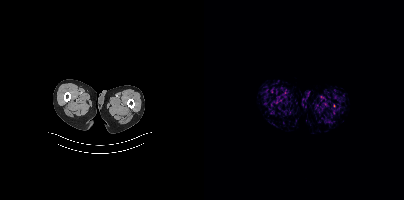
- Two-panel axial: CT | PSMA PET, 18F tracer
- slice position z = -973 mm
Findings: This slice has no annotated PSMA-avid lesion.